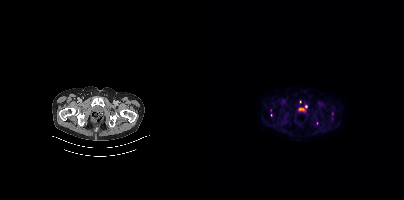
Coordinates are pixels of the whole 404×200 image, on the PET (right) panel. (showing 3 of 5 foci) Small PSMA-avid foci (2 to 4 PET voxels across) near (center x, center y): (306, 106), (317, 123), (271, 115).